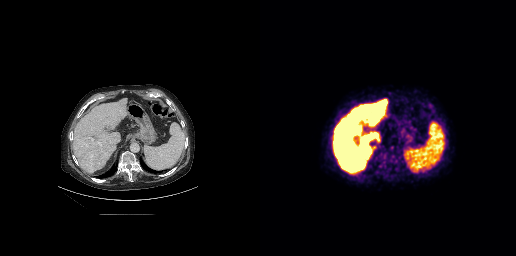
Technique: Paired axial CT (left) and PSMA PET (right), [18F]PSMA-1007 tracer. acquired on GE Discovery 690. PET matrix 256×256, 2.7 mm in-plane voxel size.
Findings: Coordinates are pixels of the whole 516×256 image, on the PET (right) panel. PSMA-avid tumor lesion bounding box (x0,y0,x1,y1): [378,152,395,167].